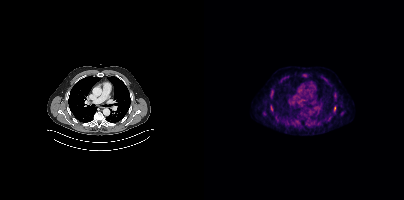
Coordinates are pixels of the whole 404×200 image, on the PET (right) panel. (showing 5 of 8 foci) PSMA-avid tumor lesion bounding boxes (x0, y0)-(x1, y1): (334, 106)-(335, 111) | (270, 107)-(272, 111). Small PSMA-avid foci (2 to 4 PET voxels across) near (center x, center y): (284, 78) | (272, 91) | (271, 97).